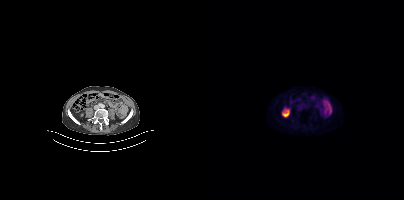
Technique: Paired axial CT (left) and PSMA PET (right), 18F-PSMA tracer. slice 127 of 405. PET matrix 200×200, 4.1 mm in-plane voxel size.
Findings: Coordinates are pixels of the whole 404×200 image, on the PET (right) panel. Small PSMA-avid focus (2 to 4 PET voxels across) near (center x, center y): (292, 120).